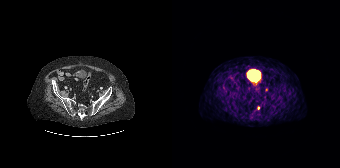
Only PSMA-avid lesion pieces thinner than 2 PET voxels on this slice (not listed). Left: CT. Right: PSMA PET, same axial level, 68Ga-PSMA tracer. Slice position z = -1539 mm. PET matrix 168×168, 4.1 mm in-plane voxel size.